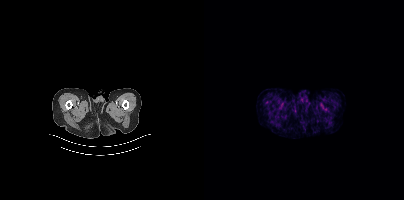
No PSMA-avid tumor lesions on this slice.